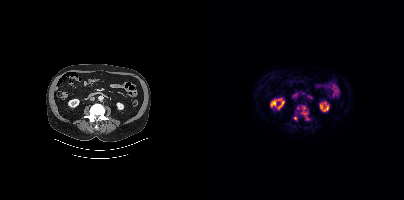
Findings: Coordinates are pixels of the whole 404×200 image, on the PET (right) panel. (showing 2 of 4 foci) PSMA-avid tumor lesion bounding box (x0,y0,x1,y1): [301,106,308,119]. Small PSMA-avid focus (2 to 4 PET voxels across) near (center x, center y): (295, 118).
Technique: Two-panel axial: CT | PSMA PET, 18F-PSMA tracer. slice position z = -725 mm. PET matrix 200×200, 4.1 mm in-plane voxel size.